A rectangular block over the head has been blanked out for de-identification.
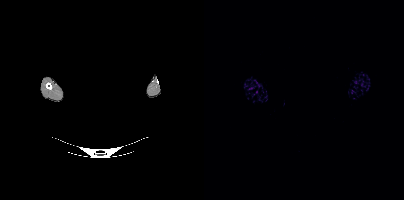
No PSMA-avid tumor lesions on this slice.